Two-panel axial: CT | PSMA PET, [18F]PSMA-1007 tracer. PET matrix 200×200, 4.1 mm in-plane voxel size.
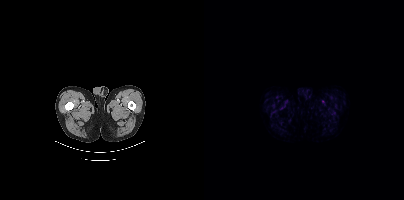
This slice has no annotated PSMA-avid lesion.